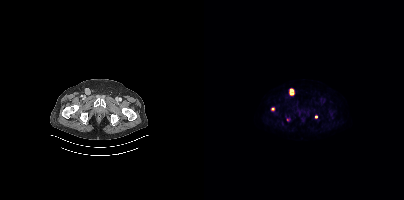
Two-panel axial: CT | PSMA PET, [18F]PSMA-1007 tracer. Slice position z = -1621 mm. PET matrix 200×200, 4.1 mm in-plane voxel size. Coordinates are pixels of the whole 404×200 image, on the PET (right) panel. (showing 3 of 4 foci) PSMA-avid tumor lesion bounding box (x0, y0)-(x1, y1): (289, 88)-(294, 95). Small PSMA-avid foci (2 to 4 PET voxels across) near (center x, center y): (316, 116); (273, 109).